- Left: CT. Right: PSMA PET, same axial level, 18F-PSMA tracer
- PET matrix 168×168, 4.1 mm in-plane voxel size
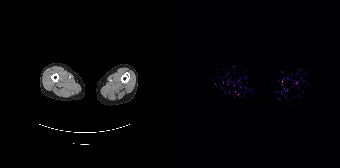
Findings: This slice has no annotated PSMA-avid lesion.